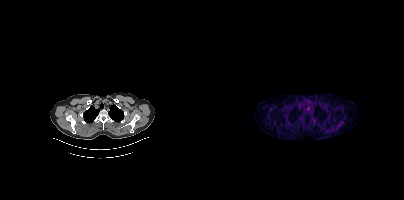
Negative for PSMA-avid disease on this slice.